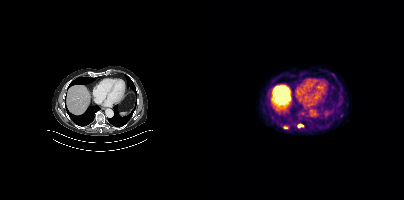
{"modality":"PSMA PET/CT","view":"axial","tracer":"18F","image_size":[404,200],"boxes_on":"pet_panel","coord_format":"x0,y0,x1,y1","lesion_bboxes":[[297,124,303,127],[283,126,288,129]]}